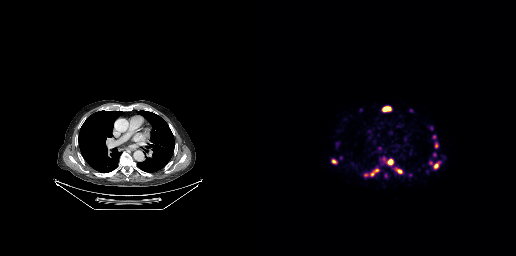
{"modality":"PSMA PET/CT","view":"axial","tracer":"[68Ga]Ga-PSMA-11","image_size":[516,256],"boxes_on":"pet_panel","coord_format":"x0,y0,x1,y1","partial":true,"lesion_bboxes":[[370,168,379,176],[383,107,389,111],[434,164,438,168]],"small_foci_centers":[[390,161],[333,160],[399,171],[365,175],[379,148],[431,128],[360,109]]}